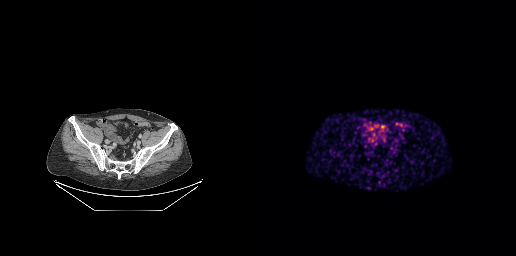
{"modality":"PSMA PET/CT","view":"axial","tracer":"[68Ga]Ga-PSMA-11","image_size":[516,256],"boxes_on":"pet_panel","coord_format":"x0,y0,x1,y1","psma_avid_lesions":false}